Paired axial CT (left) and PSMA PET (right), 18F-PSMA tracer. Acquired on Siemens Biograph 64-4R TruePoint.
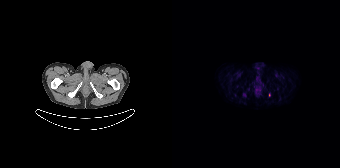
Coordinates are pixels of the whole 340×168 image, on the PET (right) panel. Small PSMA-avid focus (2 to 4 PET voxels across) near (center x, center y): (269, 95).